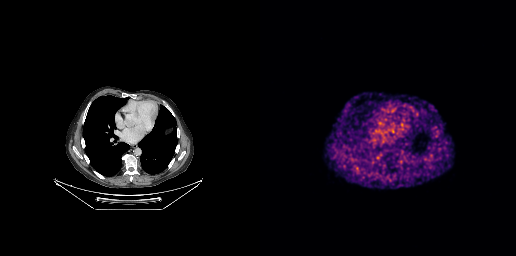
Findings: No PSMA-avid tumor lesions on this slice.
- Left: CT. Right: PSMA PET, same axial level, 68Ga tracer
- slice position z = -435 mm
- PET matrix 256×256, 2.7 mm in-plane voxel size